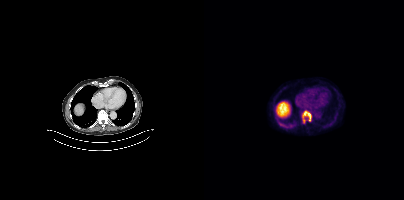
Findings: Coordinates are pixels of the whole 404×200 image, on the PET (right) panel. PSMA-avid tumor lesion bounding box (x0, y0)-(x1, y1): (302, 111)-(311, 122).
Technique: Two-panel axial: CT | PSMA PET, 18F-PSMA tracer. acquired on Siemens Biograph mCT Flow 20. slice 255 of 423. PET matrix 200×200, 4.1 mm in-plane voxel size.